Technique: Two-panel axial: CT | PSMA PET, [68Ga]Ga-PSMA-11 tracer. acquired on Siemens Biograph mCT Flow 20. slice position z = -1595 mm.
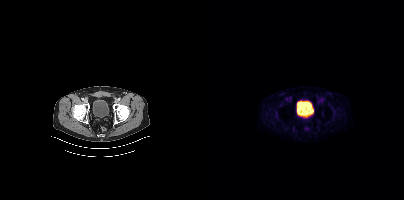
Findings: No PSMA-avid tumor lesions on this slice.